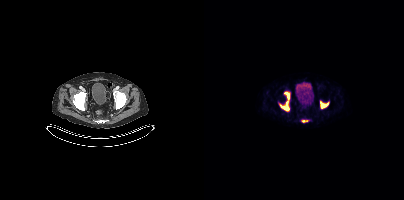
Left: CT. Right: PSMA PET, same axial level, [18F]PSMA-1007 tracer.
Coordinates are pixels of the whole 404×200 image, on the PET (right) panel. PSMA-avid tumor lesion bounding boxes (partial; 1 more focus not listed):
| # | x0 | y0 | x1 | y1 |
|---|---|---|---|---|
| 1 | 280 | 92 | 289 | 111 |
| 2 | 320 | 101 | 328 | 108 |
Small PSMA-avid focus (2 to 4 PET voxels across) near (center x, center y): (303, 121).